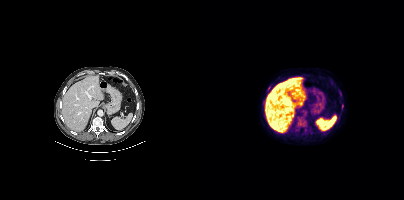
{"image_size":[404,200],"boxes_on":"pet_panel","coord_format":"x0,y0,x1,y1","partial":true,"lesion_bboxes":[],"small_foci_centers":[[340,93]],"modality":"PSMA PET/CT","view":"axial","tracer":"18F"}